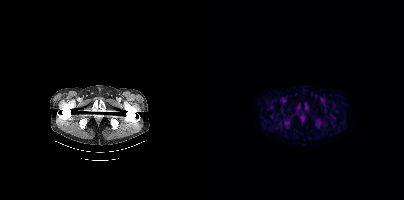
This slice has no annotated PSMA-avid lesion.